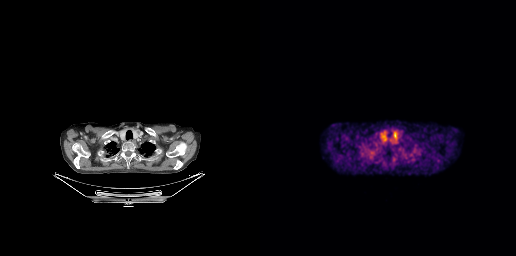
No PSMA-avid tumor lesions on this slice.
modality: PSMA PET/CT | tracer: 18F | view: axial | PET matrix: 256×256